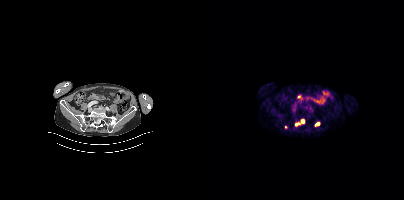
Coordinates are pixels of the whole 404×200 image, on the PET (right) panel. PSMA-avid tumor lesion bounding boxes:
| # | x0 | y0 | x1 | y1 |
|---|---|---|---|---|
| 1 | 295 | 118 | 305 | 126 |
| 2 | 315 | 122 | 319 | 126 |
Small PSMA-avid focus (2 to 4 PET voxels across) near (center x, center y): (286, 127).
Paired axial CT (left) and PSMA PET (right), [18F]PSMA-1007 tracer. PET matrix 200×200, 4.1 mm in-plane voxel size.